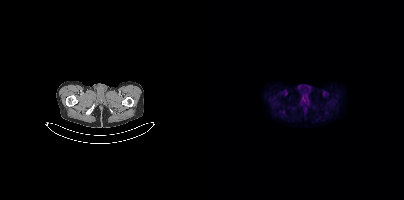
Technique: Left: CT. Right: PSMA PET, same axial level, 18F tracer. slice position z = -1661 mm.
Findings: This slice has no annotated PSMA-avid lesion.